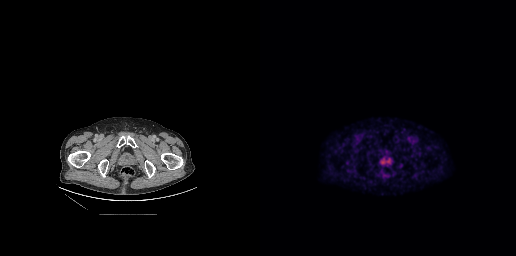
Findings: Coordinates are pixels of the whole 516×256 image, on the PET (right) panel. PSMA-avid tumor lesion bounding box (x0, y0)-(x1, y1): (380, 158)-(390, 164).
- Paired axial CT (left) and PSMA PET (right), 18F tracer
- PET matrix 256×256, 2.7 mm in-plane voxel size